- Paired axial CT (left) and PSMA PET (right), [18F]PSMA-1007 tracer
- slice position z = -1368 mm
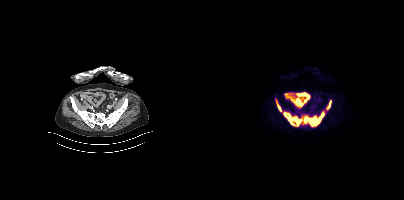
Findings: Coordinates are pixels of the whole 404×200 image, on the PET (right) panel. PSMA-avid tumor lesion bounding boxes (x1, y1, x2, y2): x1=304 y1=111 x2=324 y2=126 | x1=288 y1=114 x2=301 y2=125 | x1=276 y1=101 x2=281 y2=111 | x1=327 y1=101 x2=330 y2=108 | x1=284 y1=113 x2=286 y2=117.